Technique: Paired axial CT (left) and PSMA PET (right), 18F tracer. slice position z = -1597 mm. PET matrix 200×200, 4.1 mm in-plane voxel size.
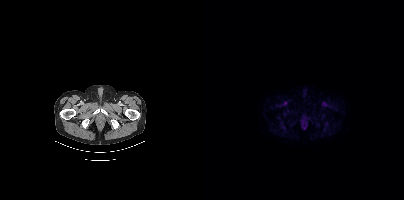
Findings: No tumor lesions annotated on this slice.